Left: CT. Right: PSMA PET, same axial level, 68Ga-PSMA tracer. The head region is masked for de-identification.
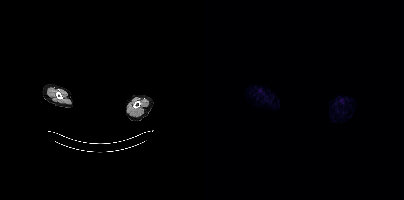
No tumor lesions annotated on this slice.